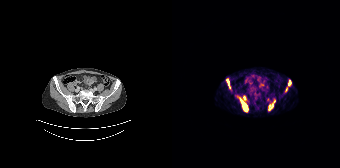
Coordinates are pixels of the whole 340×168 image, on the PET (right) panel. (showing 6 of 8 foci) PSMA-avid tumor lesion bounding boxes (x0, y0)-(x1, y1): (240, 98)-(248, 111) | (268, 99)-(275, 110) | (288, 80)-(291, 86) | (226, 79)-(229, 85) | (285, 87)-(287, 91). Small PSMA-avid focus (2 to 4 PET voxels across) near (center x, center y): (244, 97).